Technique: Paired axial CT (left) and PSMA PET (right), 18F-PSMA tracer. acquired on Siemens Biograph mCT Flow 20.
Note: Privacy masking over the head, with the pixels inside a rectangle set to black.
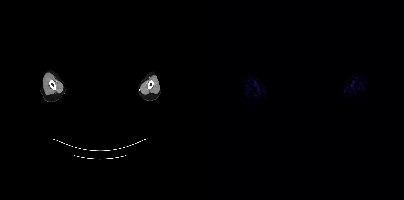
Findings: This slice has no annotated PSMA-avid lesion.